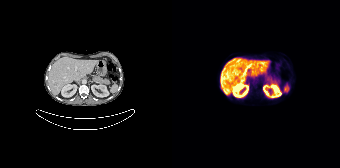
{"modality":"PSMA PET/CT","view":"axial","tracer":"18F-PSMA","image_size":[340,168],"boxes_on":"pet_panel","coord_format":"x0,y0,x1,y1","psma_avid_lesions":false}